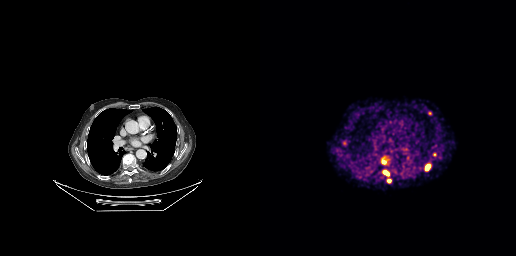
Coordinates are pixels of the whole 516×256 image, on the PET (right) panel. PSMA-avid tumor lesion bounding boxes (x0,y0,x1,y1): [381,156,390,164]; [425,165,430,170]; [384,171,388,175]; [428,111,431,115]. Small PSMA-avid foci (2 to 4 PET voxels across) near (center x, center y): (389, 181); (434, 154).
modality: PSMA PET/CT | tracer: 68Ga | view: axial